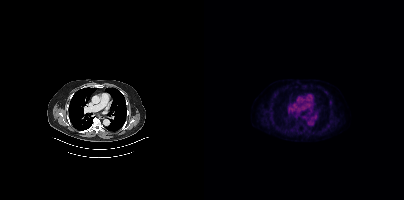
Left: CT. Right: PSMA PET, same axial level, 18F tracer. Slice position z = -368 mm. This slice has no annotated PSMA-avid lesion.